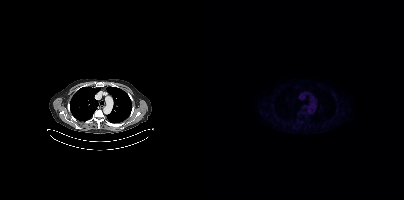
Two-panel axial: CT | PSMA PET, [18F]PSMA-1007 tracer. PET matrix 200×200, 4.1 mm in-plane voxel size. This slice has no annotated PSMA-avid lesion.